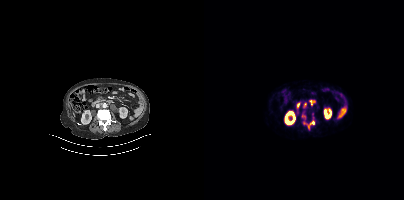
modality: PSMA PET/CT | tracer: [68Ga]Ga-PSMA-11 | view: axial
Coordinates are pixels of the whole 404×200 image, on the PET (right) panel. PSMA-avid tumor lesion bounding boxes (x1, y1, x2, y2): x1=303 y1=121 x2=314 y2=129 | x1=303 y1=102 x2=306 y2=107. Small PSMA-avid focus (2 to 4 PET voxels across) near (center x, center y): (303, 116).